Left: CT. Right: PSMA PET, same axial level, 68Ga-PSMA tracer. Slice 201 of 263. PET matrix 256×256, 2.7 mm in-plane voxel size.
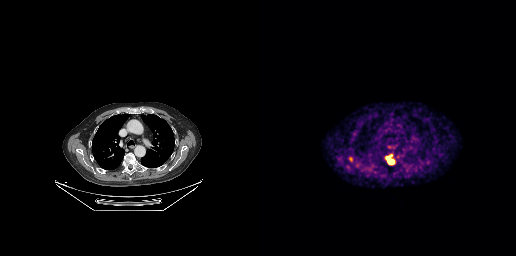
Coordinates are pixels of the whole 516×256 image, on the PET (right) panel. PSMA-avid tumor lesion bounding boxes (partial; 1 more focus not listed):
| # | x0 | y0 | x1 | y1 |
|---|---|---|---|---|
| 1 | 386 | 154 | 394 | 164 |
Small PSMA-avid foci (2 to 4 PET voxels across) near (center x, center y): (350, 158); (354, 133).